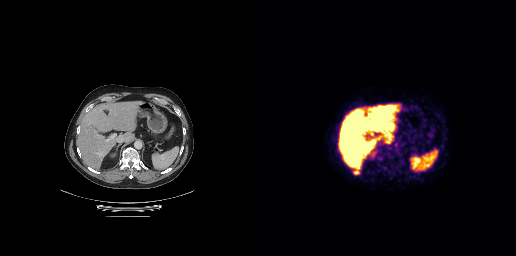
{"modality":"PSMA PET/CT","view":"axial","tracer":"18F","image_size":[516,256],"boxes_on":"pet_panel","coord_format":"x0,y0,x1,y1","lesion_bboxes":[[353,170,359,174]]}